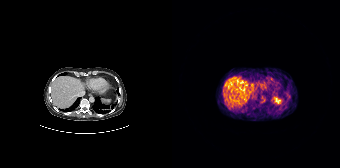
Negative for PSMA-avid disease on this slice.